Technique: Left: CT. Right: PSMA PET, same axial level, 18F tracer. acquired on Siemens Biograph 64-4R TruePoint. PET matrix 168×168, 4.1 mm in-plane voxel size.
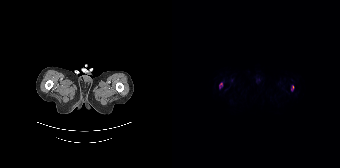
Findings: Coordinates are pixels of the whole 340×168 image, on the PET (right) panel. (showing 1 of 2 foci) PSMA-avid tumor lesion bounding box (x0, y0)-(x1, y1): (219, 83)-(222, 87).